Technique: Two-panel axial: CT | PSMA PET, 68Ga tracer. PET matrix 200×200, 4.1 mm in-plane voxel size.
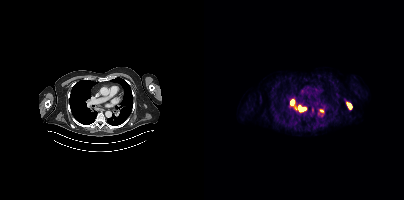
Findings: Coordinates are pixels of the whole 404×200 image, on the PET (right) panel. (showing 4 of 5 foci) PSMA-avid tumor lesion bounding boxes (x0,y0,x1,y1): [299,106,305,111]; [347,103,351,108]; [291,100,293,104]. Small PSMA-avid focus (2 to 4 PET voxels across) near (center x, center y): (295, 107).